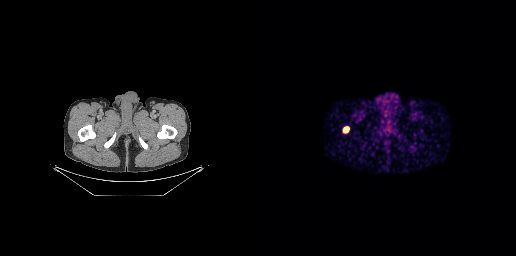
Paired axial CT (left) and PSMA PET (right), 68Ga-PSMA tracer. Acquired on GE Discovery 690. Slice 32 of 263.
Coordinates are pixels of the whole 516×256 image, on the PET (right) panel. PSMA-avid tumor lesion bounding boxes:
| # | x0 | y0 | x1 | y1 |
|---|---|---|---|---|
| 1 | 343 | 127 | 348 | 132 |